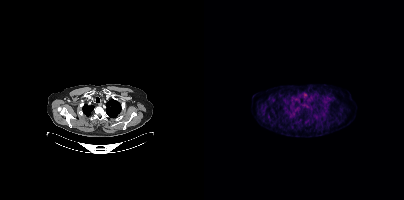
{"modality":"PSMA PET/CT","view":"axial","tracer":"68Ga","image_size":[404,200],"boxes_on":"pet_panel","coord_format":"x0,y0,x1,y1","psma_avid_lesions":false}